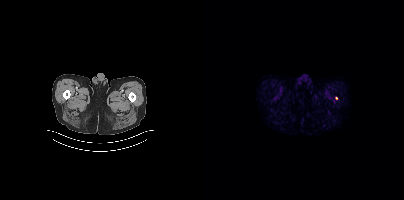
{"modality":"PSMA PET/CT","view":"axial","tracer":"[68Ga]Ga-PSMA-11","image_size":[404,200],"boxes_on":"pet_panel","coord_format":"x0,y0,x1,y1","partial":true,"lesion_bboxes":[]}